- Paired axial CT (left) and PSMA PET (right), 18F tracer
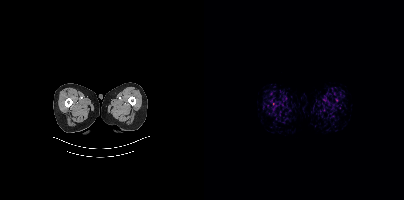
Findings: This slice has no annotated PSMA-avid lesion.